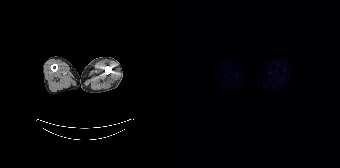
Technique: Two-panel axial: CT | PSMA PET, 18F tracer. acquired on Siemens Biograph 64-4R TruePoint. slice position z = -1374 mm. PET matrix 168×168, 4.1 mm in-plane voxel size.
Findings: No tumor lesions annotated on this slice.